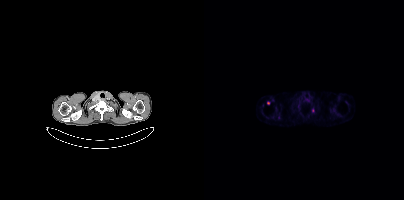
{"modality":"PSMA PET/CT","view":"axial","tracer":"[68Ga]Ga-PSMA-11","image_size":[404,200],"boxes_on":"pet_panel","coord_format":"x0,y0,x1,y1","partial":true,"lesion_bboxes":[],"small_foci_centers":[[268,102]]}